Two-panel axial: CT | PSMA PET, [18F]PSMA-1007 tracer. Slice position z = -1254 mm. PET matrix 200×200, 4.1 mm in-plane voxel size.
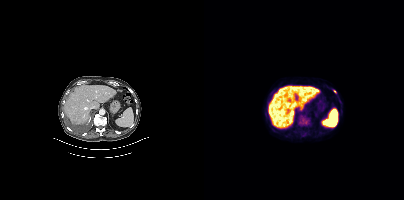
Coordinates are pixels of the whole 404×200 image, on the PET (right) panel. PSMA-avid tumor lesion bounding boxes:
| # | x0 | y0 | x1 | y1 |
|---|---|---|---|---|
| 1 | 303 | 119 | 307 | 124 |
Small PSMA-avid focus (2 to 4 PET voxels across) near (center x, center y): (334, 91).